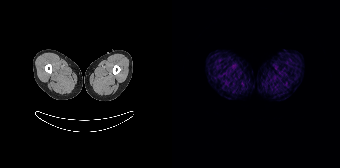
No tumor lesions annotated on this slice.